- Left: CT. Right: PSMA PET, same axial level, [18F]PSMA-1007 tracer
- acquired on Siemens Biograph mCT Flow 20
- slice 341 of 423
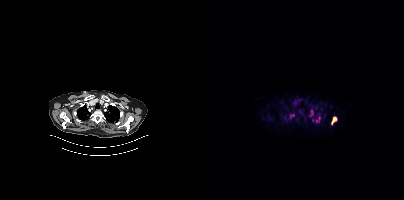
Findings: Coordinates are pixels of the whole 404×200 image, on the PET (right) panel. (showing 4 of 5 foci) PSMA-avid tumor lesion bounding boxes (x0, y0)-(x1, y1): (331, 117)-(336, 124) / (310, 110)-(313, 115). Small PSMA-avid foci (2 to 4 PET voxels across) near (center x, center y): (292, 115) / (317, 120).